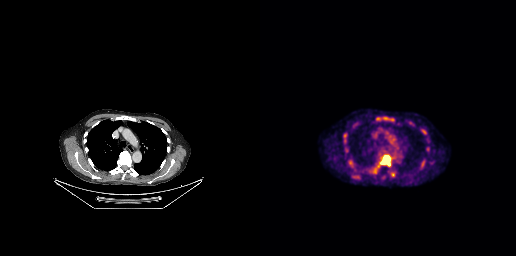
Paired axial CT (left) and PSMA PET (right), 18F tracer.
Coordinates are pixels of the whole 516×256 image, on the PET (right) panel. PSMA-avid tumor lesion bounding boxes:
| # | x0 | y0 | x1 | y1 |
|---|---|---|---|---|
| 1 | 378 | 155 | 390 | 166 |